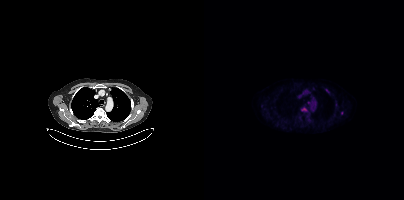
Coordinates are pixels of the whole 404×200 image, on the PET (right) panel. (showing 2 of 3 foci) Small PSMA-avid foci (2 to 4 PET voxels across) near (center x, center y): (308, 102) | (304, 108).